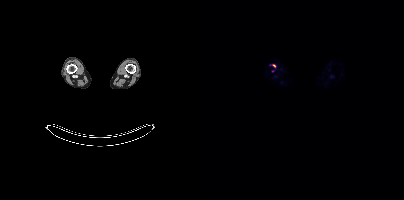
{"modality":"PSMA PET/CT","view":"axial","tracer":"18F","image_size":[404,200],"boxes_on":"pet_panel","coord_format":"x0,y0,x1,y1","lesion_bboxes":[],"small_foci_centers":[[274,65]]}